Technique: Two-panel axial: CT | PSMA PET, 18F tracer.
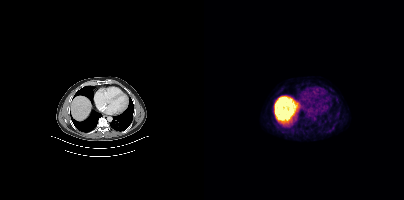
Findings: No tumor lesions annotated on this slice.